modality: PSMA PET/CT | tracer: 18F | view: axial | PET matrix: 200×200
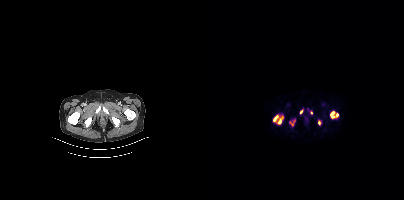
Coordinates are pixels of the whole 404×200 image, on the PET (right) panel. PSMA-avid tumor lesion bounding boxes (x0,y0,x1,y1): [330,111,338,118] [273,115,278,121] [278,117,283,123] [290,120,295,125] [318,120,320,124]. Small PSMA-avid foci (2 to 4 PET voxels across) near (center x, center y): (301, 111) (311, 112).